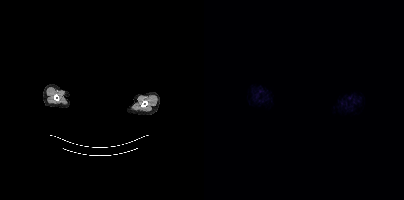
No tumor lesions annotated on this slice.
modality: PSMA PET/CT | tracer: 18F-PSMA | view: axial | PET matrix: 200×200 | de-identification: head region blacked out before release